modality: PSMA PET/CT | tracer: 18F-PSMA | view: axial
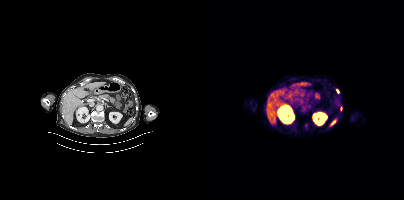
Coordinates are pixels of the whole 404×200 image, on the PET (right) panel. (showing 1 of 2 foci) PSMA-avid tumor lesion bounding box (x1, y1, x2, y2): x1=337 y1=89 x2=338 y2=93.